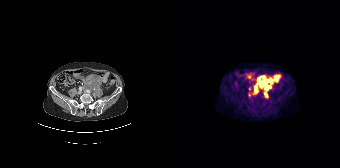
Coordinates are pixels of the whole 340×168 image, on the PET (right) panel. PSMA-avid tumor lesion bounding boxes (x0,y0,x1,y1): [255,75,272,86] [266,86,270,89]. Small PSMA-avid foci (2 to 4 PET voxels across) near (center x, center y): (265, 83) (266, 94) (249, 88) (255, 90).